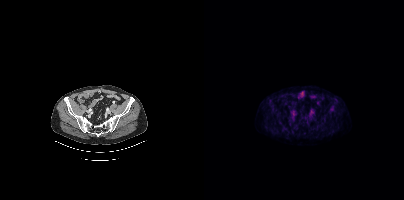
No tumor lesions annotated on this slice. Paired axial CT (left) and PSMA PET (right), 18F tracer. Slice position z = -1393 mm. PET matrix 200×200, 4.1 mm in-plane voxel size.